modality: PSMA PET/CT | tracer: [18F]PSMA-1007 | view: axial
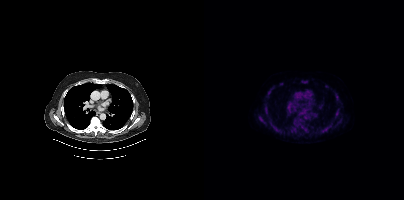
Coordinates are pixels of the whole 404×200 image, on the PET (right) panel. (showing 15 of 17 foci) PSMA-avid tumor lesion bounding boxes (x1, y1, x2, y2): x1=295 y1=119 x2=302 y2=125 | x1=321 y1=127 x2=328 y2=132 | x1=273 y1=126 x2=280 y2=132 | x1=335 y1=110 x2=339 y2=116 | x1=291 y1=127 x2=295 y2=132 | x1=259 y1=117 x2=263 y2=121 | x1=302 y1=80 x2=306 y2=83 | x1=304 y1=126 x2=307 y2=130 | x1=269 y1=120 x2=272 y2=125 | x1=267 y1=90 x2=271 y2=93. Small PSMA-avid foci (2 to 4 PET voxels across) near (center x, center y): (337, 96) | (326, 86) | (265, 110) | (281, 83) | (266, 103).